Technique: Paired axial CT (left) and PSMA PET (right), 18F tracer. acquired on Siemens Biograph mCT Flow 20. PET matrix 200×200, 4.1 mm in-plane voxel size.
Note: De-identified by setting a box covering the face to black before release.
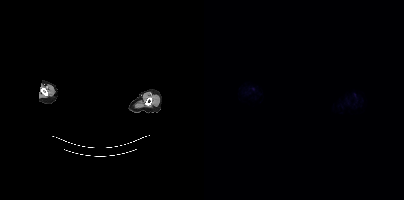
Findings: No tumor lesions annotated on this slice.